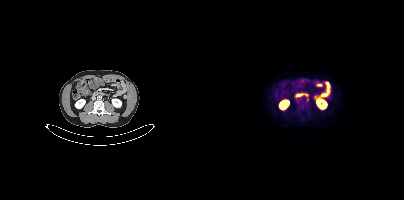
Coordinates are pixels of the whole 404×200 image, on the PET (right) panel. PSMA-avid tumor lesion bounding box (x1, y1, x2, y2): x1=306 y1=97 x2=308 y2=101.